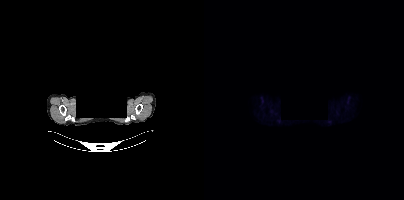
Face de-identified by blanking a block of the head. Paired axial CT (left) and PSMA PET (right), [18F]PSMA-1007 tracer. Acquired on Siemens Biograph mCT Flow 20. Slice position z = -292 mm. PET matrix 200×200, 4.1 mm in-plane voxel size. No tumor lesions annotated on this slice.